- Two-panel axial: CT | PSMA PET, 68Ga tracer
- acquired on Siemens Biograph mCT Flow 20
- slice 369 of 393
- any black rectangle over the head is a privacy mask, not anatomy
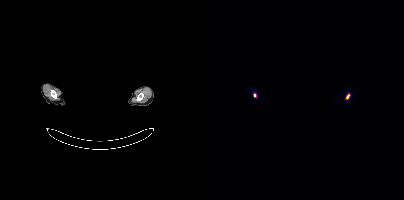
Findings: Coordinates are pixels of the whole 404×200 image, on the PET (right) panel. PSMA-avid tumor lesion bounding box (x1, y1, x2, y2): x1=346 y1=94 x2=349 y2=98. Small PSMA-avid focus (2 to 4 PET voxels across) near (center x, center y): (254, 95).